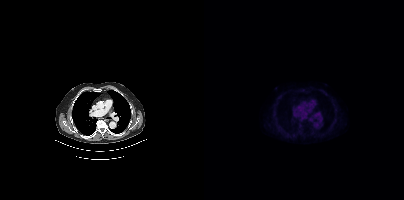
{"modality":"PSMA PET/CT","view":"axial","tracer":"[18F]PSMA-1007","image_size":[404,200],"boxes_on":"pet_panel","coord_format":"x0,y0,x1,y1","lesion_bboxes":[],"small_foci_centers":[[309,120]]}